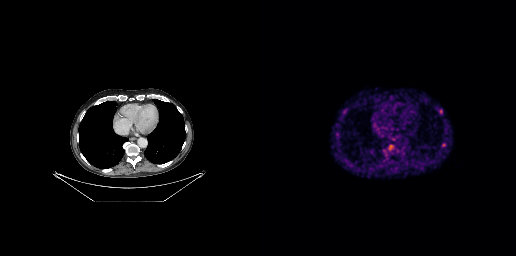
Findings: Coordinates are pixels of the whole 516×256 image, on the PET (right) panel. (showing 2 of 3 foci) PSMA-avid tumor lesion bounding box (x0,y0,x1,y1): [439,109,442,114]. Small PSMA-avid focus (2 to 4 PET voxels across) near (center x, center y): (443, 145).
Technique: Left: CT. Right: PSMA PET, same axial level, [68Ga]Ga-PSMA-11 tracer. acquired on GE Discovery 690. slice position z = -540 mm.